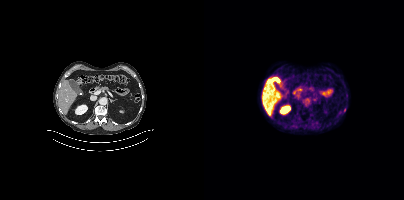
Left: CT. Right: PSMA PET, same axial level, 18F tracer. Slice 215 of 429. Negative for PSMA-avid disease on this slice.